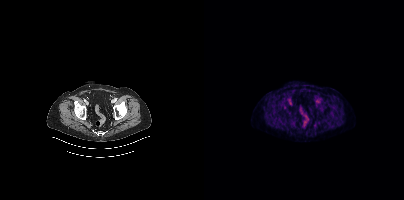
{"modality":"PSMA PET/CT","view":"axial","tracer":"18F","image_size":[404,200],"boxes_on":"pet_panel","coord_format":"x0,y0,x1,y1","psma_avid_lesions":false}